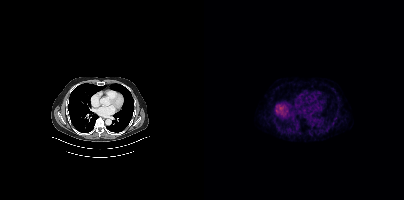
Paired axial CT (left) and PSMA PET (right), 68Ga tracer. Acquired on Siemens Biograph mCT Flow 20. No tumor lesions annotated on this slice.